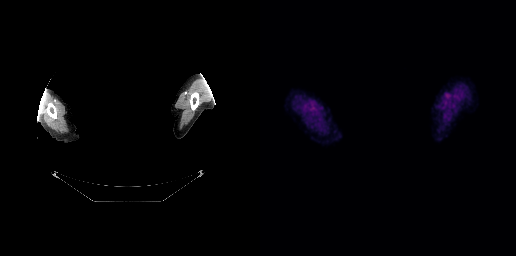
{"image_size":[516,256],"boxes_on":"pet_panel","coord_format":"x0,y0,x1,y1","psma_avid_lesions":false,"de-identification":"rectangular block over head set to black","modality":"PSMA PET/CT","view":"axial","tracer":"18F-PSMA"}